- Paired axial CT (left) and PSMA PET (right), 18F tracer
- PET matrix 200×200, 4.1 mm in-plane voxel size
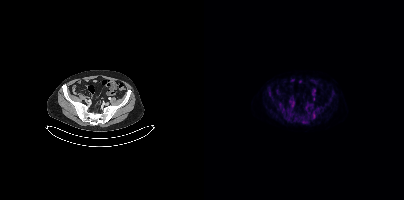
Findings: Coordinates are pixels of the whole 404×200 image, on the PET (right) panel. Small PSMA-avid focus (2 to 4 PET voxels across) near (center x, center y): (313, 115).